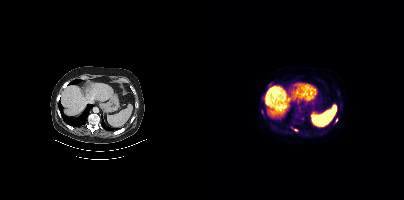
Two-panel axial: CT | PSMA PET, [18F]PSMA-1007 tracer. Acquired on Siemens Biograph mCT Flow 20. Coordinates are pixels of the whole 404×200 image, on the PET (right) panel. (showing 2 of 3 foci) PSMA-avid tumor lesion bounding box (x0, y0)-(x1, y1): (335, 118)-(337, 122). Small PSMA-avid focus (2 to 4 PET voxels across) near (center x, center y): (295, 130).